- Two-panel axial: CT | PSMA PET, [68Ga]Ga-PSMA-11 tracer
- slice position z = -864 mm
- PET matrix 168×168, 4.1 mm in-plane voxel size
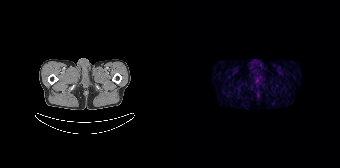
Findings: No PSMA-avid tumor lesions on this slice.